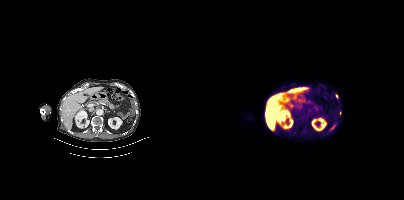
Paired axial CT (left) and PSMA PET (right), 18F-PSMA tracer. Slice 214 of 411.
Coordinates are pixels of the whole 404×200 image, on the PET (right) panel. PSMA-avid tumor lesion bounding boxes:
| # | x0 | y0 | x1 | y1 |
|---|---|---|---|---|
| 1 | 335 | 94 | 338 | 98 |
Small PSMA-avid focus (2 to 4 PET voxels across) near (center x, center y): (340, 113).